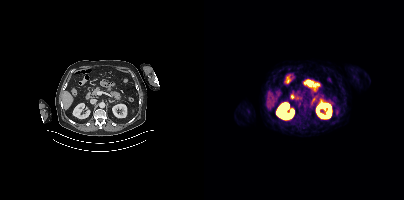
- Paired axial CT (left) and PSMA PET (right), 68Ga-PSMA tracer
- acquired on Siemens Biograph mCT Flow 20
- slice position z = -1204 mm
Findings: No tumor lesions annotated on this slice.